de-identification: head region blanked (face removed) | modality: PSMA PET/CT | tracer: 68Ga-PSMA | view: axial | PET matrix: 200×200
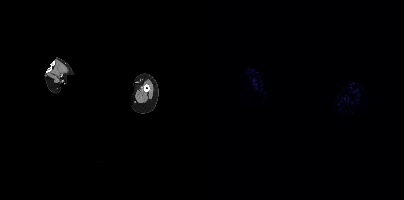
No tumor lesions annotated on this slice.